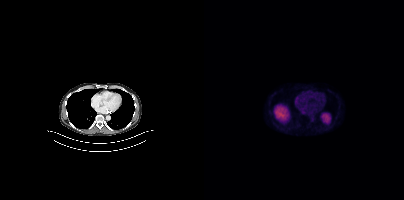
Technique: Paired axial CT (left) and PSMA PET (right), 18F-PSMA tracer. acquired on Siemens Biograph mCT Flow 20. slice 227 of 377.
Findings: This slice has no annotated PSMA-avid lesion.